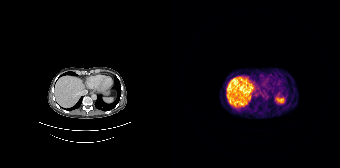
{"modality":"PSMA PET/CT","view":"axial","tracer":"68Ga","image_size":[340,168],"boxes_on":"pet_panel","coord_format":"x0,y0,x1,y1","psma_avid_lesions":false}